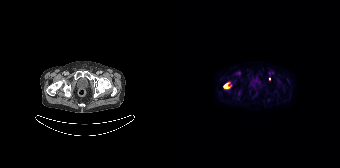
- Two-panel axial: CT | PSMA PET, [18F]PSMA-1007 tracer
- acquired on Siemens Biograph 64-4R TruePoint
- slice 28 of 165
- PET matrix 168×168, 4.1 mm in-plane voxel size
Findings: Coordinates are pixels of the whole 340×168 image, on the PET (right) panel. PSMA-avid tumor lesion bounding box (x1, y1, x2, y2): x1=223 y1=82 x2=231 y2=89. Small PSMA-avid focus (2 to 4 PET voxels across) near (center x, center y): (269, 78).